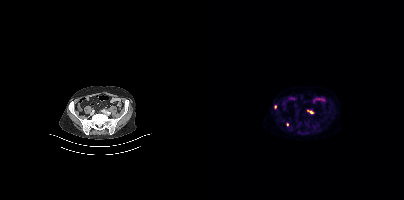
Coordinates are pixels of the whole 404×200 image, on the PET (right) panel. PSMA-avid tumor lesion bounding box (x1, y1, x2, y2): x1=307 y1=110 x2=313 y2=113. Small PSMA-avid foci (2 to 4 PET voxels across) near (center x, center y): (287, 124) / (275, 107).
modality: PSMA PET/CT | tracer: [18F]PSMA-1007 | view: axial